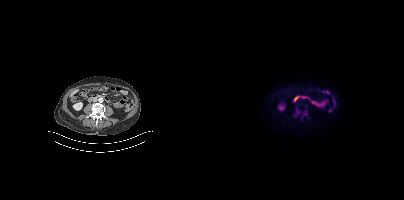
{"image_size":[404,200],"boxes_on":"pet_panel","coord_format":"x0,y0,x1,y1","partial":true,"lesion_bboxes":[[295,108,299,116],[302,110,306,115]],"modality":"PSMA PET/CT","view":"axial","tracer":"18F-PSMA"}